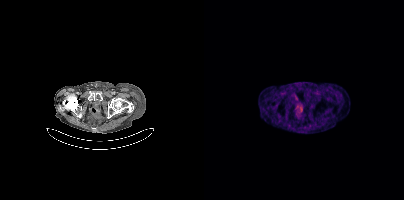
Coordinates are pixels of the whole 404×200 image, on the PET (right) panel. PSMA-avid tumor lesion bounding boxes (x0,y0,x1,y1): [296,106,302,111], [294,95,298,100].